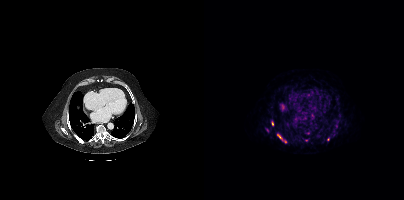
Coordinates are pixels of the whole 404×200 image, on the PET (right) panel. PSMA-avid tumor lesion bounding box (x0,y0,x1,y1): [277,134,282,140]. Small PSMA-avid foci (2 to 4 PET voxels across) near (center x, center y): (328, 139) (285, 141) (272, 124).